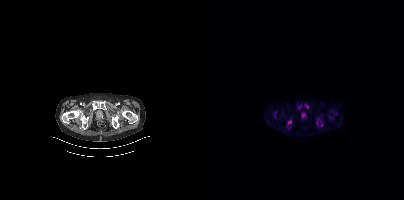
{"image_size":[404,200],"boxes_on":"pet_panel","coord_format":"x0,y0,x1,y1","partial":true,"lesion_bboxes":[[301,113,305,118],[287,120,291,124],[316,119,320,125],[298,105,301,109]],"small_foci_centers":[[306,105],[330,117],[321,124],[336,113]],"modality":"PSMA PET/CT","view":"axial","tracer":"18F-PSMA"}